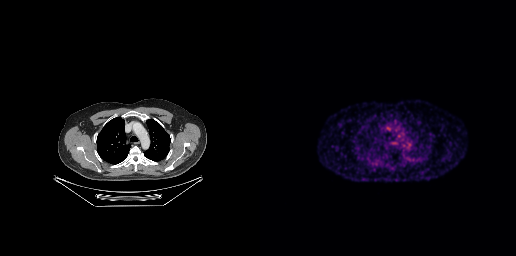
{"modality":"PSMA PET/CT","view":"axial","tracer":"[68Ga]Ga-PSMA-11","image_size":[516,256],"boxes_on":"pet_panel","coord_format":"x0,y0,x1,y1","psma_avid_lesions":false}